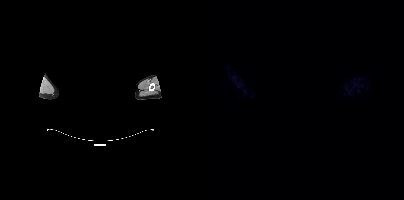
{"modality":"PSMA PET/CT","view":"axial","tracer":"18F","image_size":[404,200],"boxes_on":"pet_panel","coord_format":"x0,y0,x1,y1","psma_avid_lesions":false,"deidentification":"rectangular block over head set to black"}